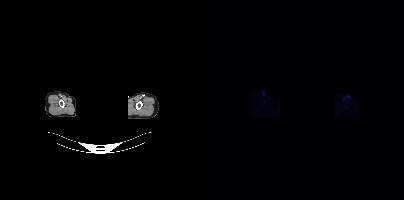
A rectangle over the head was blacked out to remove identifiable facial features.
Negative for PSMA-avid disease on this slice.